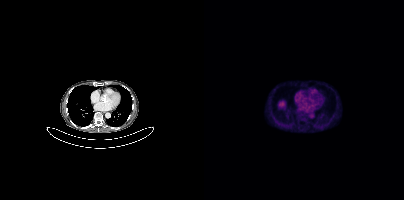
No tumor lesions annotated on this slice.